Two-panel axial: CT | PSMA PET, 68Ga-PSMA tracer. Acquired on Siemens Biograph mCT Flow 20. Slice position z = -1718 mm. PET matrix 200×200, 4.1 mm in-plane voxel size.
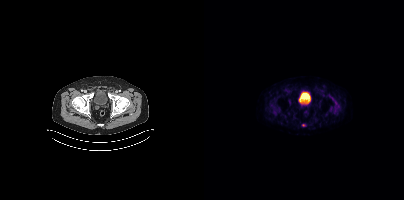
Coordinates are pixels of the whole 404×200 image, on the PET (right) panel. Small PSMA-avid focus (2 to 4 PET voxels across) near (center x, center y): (303, 125).